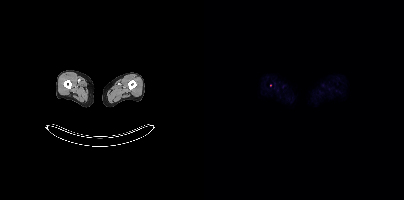
Findings: Only PSMA-avid lesion pieces thinner than 2 PET voxels on this slice (not listed).
Technique: Paired axial CT (left) and PSMA PET (right), 18F-PSMA tracer. acquired on Siemens Biograph mCT Flow 20. slice 434 of 963. PET matrix 200×200, 4.1 mm in-plane voxel size.